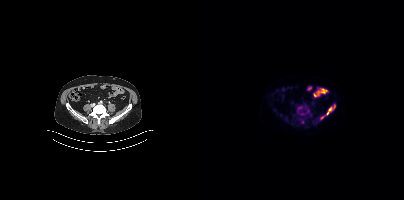
{"image_size":[404,200],"boxes_on":"pet_panel","coord_format":"x0,y0,x1,y1","partial":true,"lesion_bboxes":[[326,104,335,115],[320,116,324,119],[298,107,302,109]],"small_foci_centers":[[302,113]],"modality":"PSMA PET/CT","view":"axial","tracer":"18F"}